- Left: CT. Right: PSMA PET, same axial level, [68Ga]Ga-PSMA-11 tracer
- acquired on Siemens Biograph 64-4R TruePoint
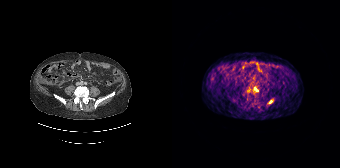
Findings: Coordinates are pixels of the whole 340×168 image, on the PET (right) panel. Small PSMA-avid foci (2 to 4 PET voxels across) near (center x, center y): (270, 101) | (256, 89).